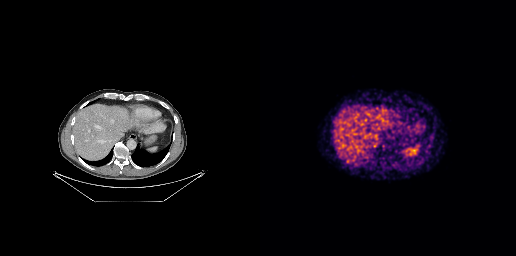
Technique: Two-panel axial: CT | PSMA PET, [18F]PSMA-1007 tracer.
Findings: No PSMA-avid tumor lesions on this slice.